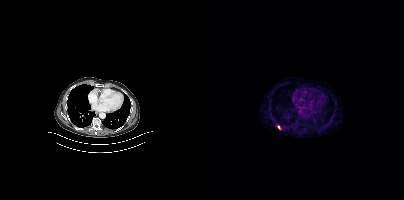
Findings: Coordinates are pixels of the whole 404×200 image, on the PET (right) panel. Small PSMA-avid focus (2 to 4 PET voxels across) near (center x, center y): (278, 127).
- Paired axial CT (left) and PSMA PET (right), 68Ga tracer